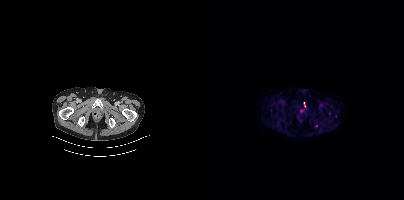
- Left: CT. Right: PSMA PET, same axial level, [18F]PSMA-1007 tracer
- acquired on Siemens Biograph mCT Flow 20
- PET matrix 200×200, 4.1 mm in-plane voxel size
Findings: Coordinates are pixels of the whole 404×200 image, on the PET (right) panel. (showing 2 of 3 foci) PSMA-avid tumor lesion bounding box (x0,y0,x1,y1): [304,102,305,106]. Small PSMA-avid focus (2 to 4 PET voxels across) near (center x, center y): (316, 125).